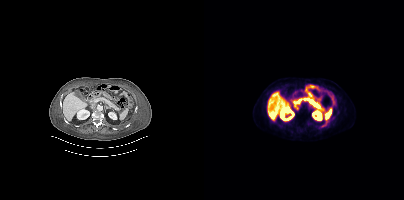
{"modality":"PSMA PET/CT","view":"axial","tracer":"18F-PSMA","image_size":[404,200],"boxes_on":"pet_panel","coord_format":"x0,y0,x1,y1","psma_avid_lesions":false}